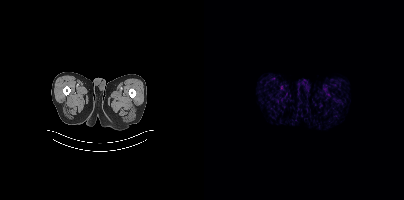
No tumor lesions annotated on this slice.